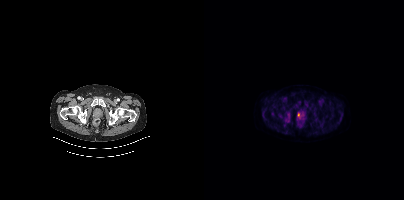
Coordinates are pixels of the whole 404×200 image, on the PET (right) panel. PSMA-avid tumor lesion bounding box (x0, y0)-(x1, y1): (297, 113)-(300, 117).
modality: PSMA PET/CT | tracer: 18F-PSMA | view: axial | PET matrix: 200×200